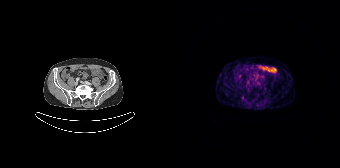
{"modality":"PSMA PET/CT","view":"axial","tracer":"68Ga-PSMA","image_size":[340,168],"boxes_on":"pet_panel","coord_format":"x0,y0,x1,y1","lesion_bboxes":[],"small_foci_centers":[[242,98]]}